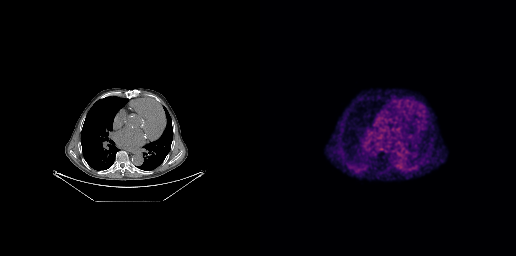
- Paired axial CT (left) and PSMA PET (right), 68Ga tracer
- PET matrix 256×256, 2.7 mm in-plane voxel size
Findings: No tumor lesions annotated on this slice.